modality: PSMA PET/CT | tracer: 18F | view: axial | PET matrix: 200×200
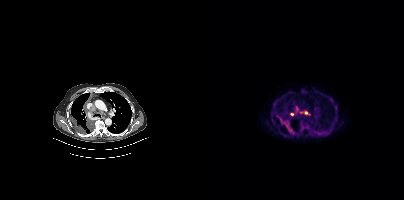
Coordinates are pixels of the whole 404×200 image, on the PET (right) panel. (showing 5 of 6 foci) PSMA-avid tumor lesion bounding boxes (x0, y0)-(x1, y1): (280, 118)-(292, 131); (302, 124)-(307, 128). Small PSMA-avid foci (2 to 4 PET voxels across) near (center x, center y): (292, 113); (306, 112); (300, 112).